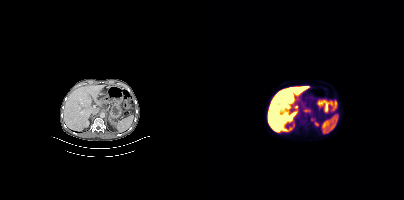
Coordinates are pixels of the whole 404×200 image, on the PET (right) panel. PSMA-avid tumor lesion bounding box (x1, y1, x2, y2): x1=304 y1=108 x2=309 y2=112.